Left: CT. Right: PSMA PET, same axial level, 18F-PSMA tracer. PET matrix 200×200, 4.1 mm in-plane voxel size.
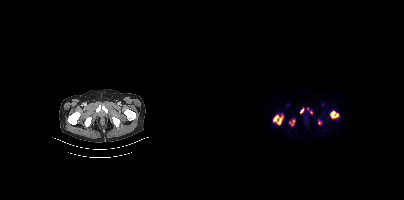
Coordinates are pixels of the whole 404×200 image, on the PET (right) panel. PSMA-avid tumor lesion bounding boxes (partial; 1 more focus not listed):
| # | x0 | y0 | x1 | y1 |
|---|---|---|---|---|
| 1 | 273 | 115 | 282 | 124 |
| 2 | 330 | 111 | 338 | 117 |
| 3 | 289 | 120 | 294 | 125 |
Small PSMA-avid foci (2 to 4 PET voxels across) near (center x, center y): (301, 110); (319, 122).